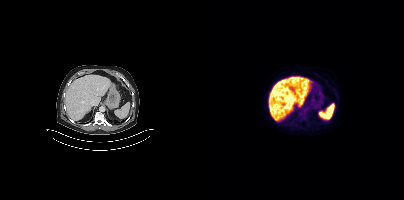
This slice has no annotated PSMA-avid lesion.